Facial anatomy redacted by setting a rectangular region of the head to black. Two-panel axial: CT | PSMA PET, 18F tracer. Slice 162 of 165.
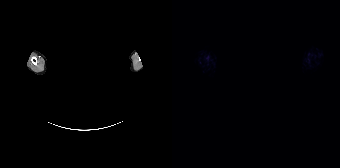
Negative for PSMA-avid disease on this slice.